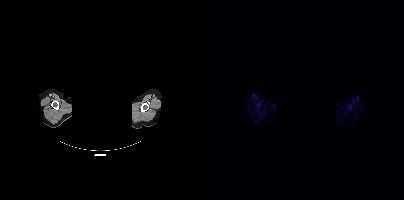
{"modality":"PSMA PET/CT","view":"axial","tracer":"[18F]PSMA-1007","image_size":[404,200],"boxes_on":"pet_panel","coord_format":"x0,y0,x1,y1","de-identification":"rectangular block over head set to black","lesion_bboxes":[],"small_foci_centers":[[350,105]]}